Left: CT. Right: PSMA PET, same axial level, [18F]PSMA-1007 tracer. Acquired on Siemens Biograph mCT Flow 20. Slice 170 of 423. PET matrix 200×200, 4.1 mm in-plane voxel size.
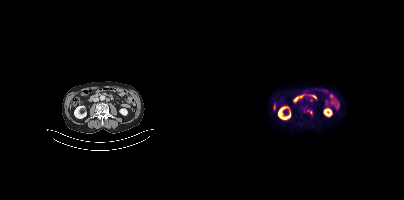
Coordinates are pixels of the whole 404×200 image, on the PET (right) panel. PSMA-avid tumor lesion bounding box (x1, y1, x2, y2): x1=307 y1=110 x2=312 y2=114.